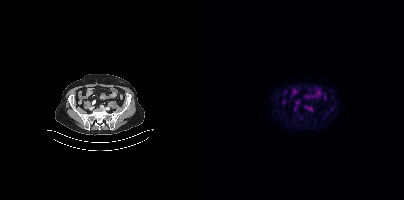
Coordinates are pixels of the whole 404×200 image, on the PET (right) panel. PSMA-avid tumor lesion bounding box (x0, y0)-(x1, y1): (300, 116)-(303, 120).